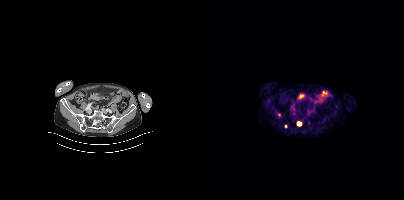
Coordinates are pixels of the whole 404×200 image, on the PET (right) panel. PSMA-avid tumor lesion bounding boxes (partial; 1 more focus not listed):
| # | x0 | y0 | x1 | y1 |
|---|---|---|---|---|
| 1 | 296 | 121 | 302 | 126 |
Small PSMA-avid focus (2 to 4 PET voxels across) near (center x, center y): (286, 126).
Left: CT. Right: PSMA PET, same axial level, 18F-PSMA tracer. PET matrix 200×200, 4.1 mm in-plane voxel size.